Technique: Paired axial CT (left) and PSMA PET (right), [18F]PSMA-1007 tracer. acquired on Siemens Biograph mCT Flow 20. slice position z = -549 mm. PET matrix 200×200, 4.1 mm in-plane voxel size.
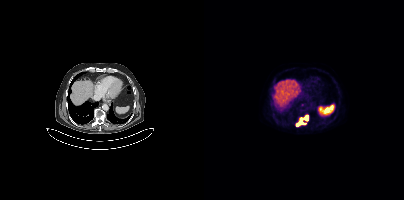
Findings: Coordinates are pixels of the whole 404×200 image, on the PET (right) panel. PSMA-avid tumor lesion bounding box (x1, y1, x2, y2): x1=296 y1=115 x2=308 y2=126.